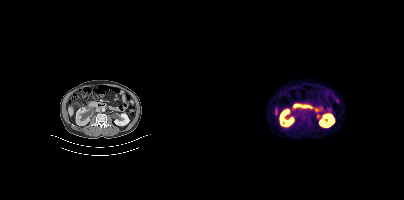
This slice has no annotated PSMA-avid lesion.